modality: PSMA PET/CT | tracer: 68Ga | view: axial | PET matrix: 168×168
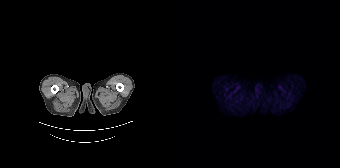
No tumor lesions annotated on this slice.